modality: PSMA PET/CT | tracer: 18F-PSMA | view: axial | PET matrix: 200×200
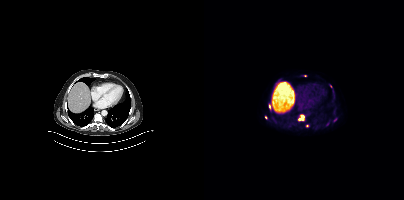
Coordinates are pixels of the whole 404×200 image, on the PET (right) panel. (showing 6 of 7 foci) PSMA-avid tumor lesion bounding boxes (x0,y0,x1,y1): [298,114,304,120], [269,104,270,108]. Small PSMA-avid foci (2 to 4 PET voxels across) near (center x, center y): (305, 75), (307, 125), (265, 117), (335, 119).